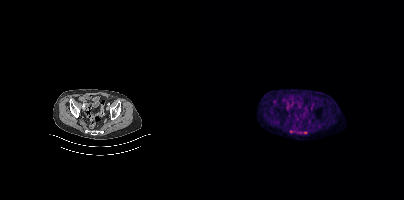
- Left: CT. Right: PSMA PET, same axial level, [18F]PSMA-1007 tracer
- slice position z = -1486 mm
- PET matrix 200×200, 4.1 mm in-plane voxel size
Findings: This slice has no annotated PSMA-avid lesion.